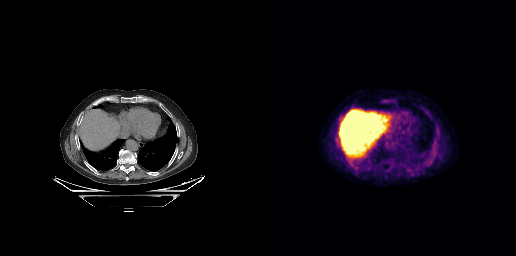
Negative for PSMA-avid disease on this slice.